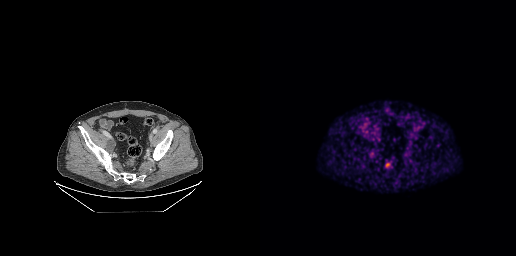
Findings: Coordinates are pixels of the whole 516×256 image, on the PET (right) panel. Small PSMA-avid focus (2 to 4 PET voxels across) near (center x, center y): (387, 164).
- Two-panel axial: CT | PSMA PET, 68Ga tracer
- acquired on GE Discovery 690
- slice position z = -793 mm